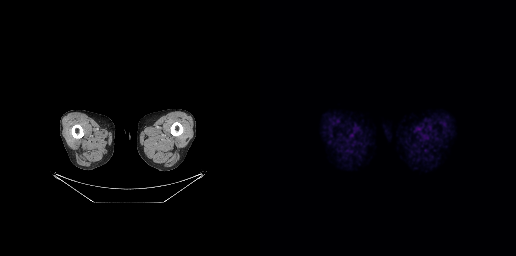
{"image_size":[516,256],"boxes_on":"pet_panel","coord_format":"x0,y0,x1,y1","psma_avid_lesions":false,"modality":"PSMA PET/CT","view":"axial","tracer":"18F"}